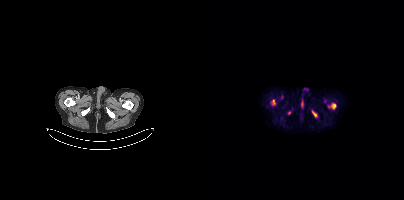
Coordinates are pixels of the whole 404×200 image, on the PET (right) panel. PSMA-avid tumor lesion bounding boxes:
| # | x0 | y0 | x1 | y1 |
|---|---|---|---|---|
| 1 | 271 | 99 | 275 | 105 |
| 2 | 331 | 103 | 335 | 108 |
| 3 | 312 | 111 | 316 | 116 |
Small PSMA-avid focus (2 to 4 PET voxels across) near (center x, center y): (289, 113).
Left: CT. Right: PSMA PET, same axial level, 18F-PSMA tracer. Acquired on Siemens Biograph mCT Flow 20. Slice position z = -972 mm.